modality: PSMA PET/CT | tracer: 18F-PSMA | view: axial
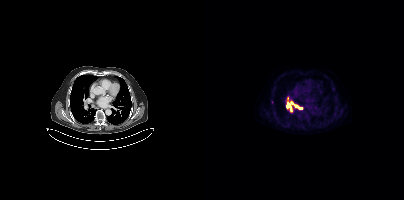
Coordinates are pixels of the whole 404×200 image, on the PET (right) panel. PSMA-avid tumor lesion bounding box (x1, y1, x2, y2): x1=295 y1=105 x2=302 y2=109.